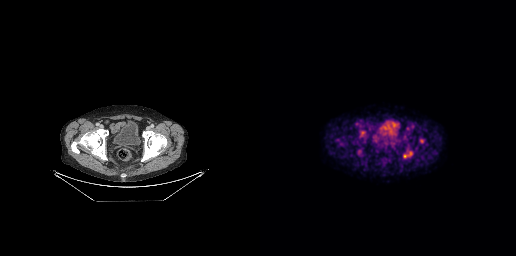
Findings: Coordinates are pixels of the whole 516×256 image, on the PET (right) panel. (showing 2 of 3 foci) Small PSMA-avid foci (2 to 4 PET voxels across) near (center x, center y): (410, 153); (404, 156).
- Paired axial CT (left) and PSMA PET (right), 18F-PSMA tracer
- acquired on GE Discovery 690
- PET matrix 256×256, 2.7 mm in-plane voxel size